- Paired axial CT (left) and PSMA PET (right), 18F-PSMA tracer
- acquired on Siemens Biograph mCT Flow 20
- slice 346 of 442
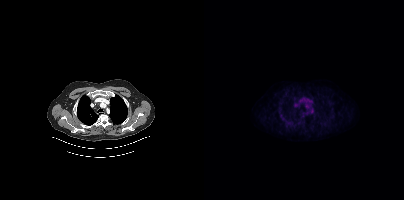
Findings: No PSMA-avid tumor lesions on this slice.